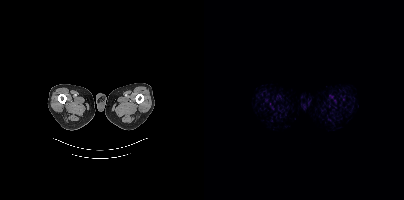
Findings: Negative for PSMA-avid disease on this slice.
Technique: Two-panel axial: CT | PSMA PET, 18F-PSMA tracer. acquired on Siemens Biograph mCT Flow 20. slice position z = -1093 mm.